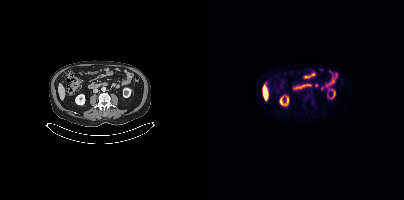
Negative for PSMA-avid disease on this slice. Two-panel axial: CT | PSMA PET, [18F]PSMA-1007 tracer. PET matrix 200×200, 4.1 mm in-plane voxel size.